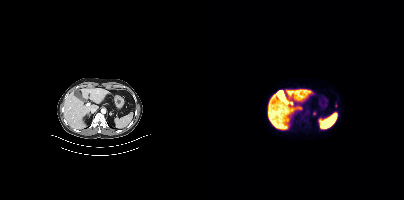
Left: CT. Right: PSMA PET, same axial level, 18F-PSMA tracer. Acquired on Siemens Biograph mCT Flow 20. Slice 235 of 425. Coordinates are pixels of the whole 404×200 image, on the PET (right) panel. (showing 1 of 2 foci) Small PSMA-avid focus (2 to 4 PET voxels across) near (center x, center y): (314, 113).